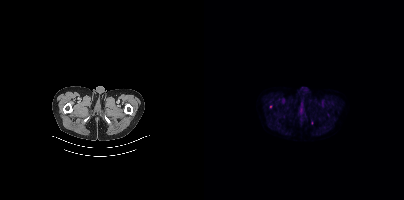
{"image_size":[404,200],"boxes_on":"pet_panel","coord_format":"x0,y0,x1,y1","partial":true,"lesion_bboxes":[],"modality":"PSMA PET/CT","view":"axial","tracer":"18F-PSMA"}